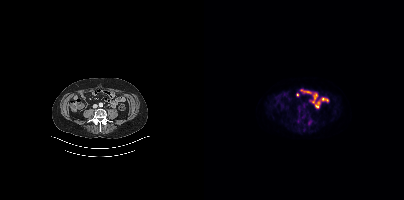
Coordinates are pixels of the whole 404×200 image, on the PET (right) panel. (showing 1 of 2 foci) PSMA-avid tumor lesion bounding box (x0,y0,x1,y1): [308,119,312,125].